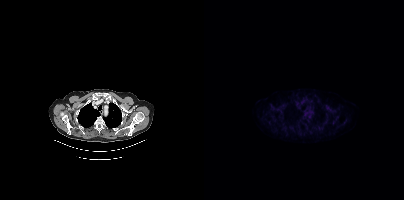
Findings: Only PSMA-avid lesion pieces thinner than 2 PET voxels on this slice (not listed).
Technique: Two-panel axial: CT | PSMA PET, 18F-PSMA tracer. PET matrix 200×200, 4.1 mm in-plane voxel size.